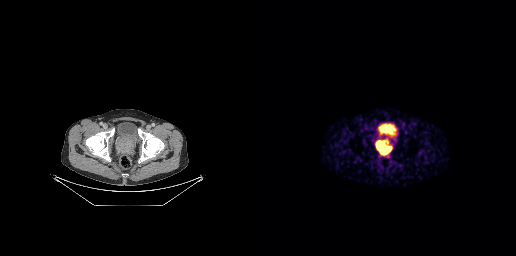
Findings: Coordinates are pixels of the whole 516×256 image, on the PET (right) panel. (showing 1 of 2 foci) PSMA-avid tumor lesion bounding box (x0,y0,x1,y1): [375,140,390,153].
- Left: CT. Right: PSMA PET, same axial level, 68Ga tracer
- slice 52 of 263
- PET matrix 256×256, 2.7 mm in-plane voxel size